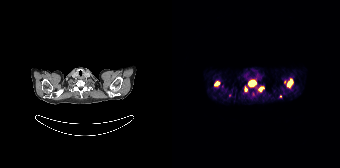
Coordinates are pixels of the whole 340×168 image, on the PET (right) panel. PSMA-avid tumor lesion bounding boxes:
| # | x0 | y0 | x1 | y1 |
|---|---|---|---|---|
| 1 | 249 | 80 | 256 | 86 |
| 2 | 287 | 79 | 292 | 85 |
| 3 | 214 | 81 | 219 | 85 |
Small PSMA-avid foci (2 to 4 PET voxels across) near (center x, center y): (260, 89); (245, 89).
Paired axial CT (left) and PSMA PET (right), 68Ga tracer. Slice 163 of 195. PET matrix 168×168, 4.1 mm in-plane voxel size.